Two-panel axial: CT | PSMA PET, 18F tracer. Acquired on Siemens Biograph mCT Flow 20. PET matrix 200×200, 4.1 mm in-plane voxel size.
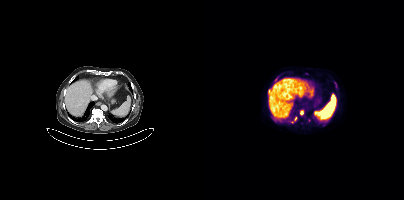
Coordinates are pixels of the whole 404×200 image, on the PET (right) panel. PSMA-avid tumor lesion bounding boxes (partial; 1 more focus not listed):
| # | x0 | y0 | x1 | y1 |
|---|---|---|---|---|
| 1 | 334 | 82 | 337 | 87 |
| 2 | 268 | 90 | 269 | 95 |
Small PSMA-avid foci (2 to 4 PET voxels across) near (center x, center y): (301, 112); (276, 79); (295, 118); (284, 77).